Paired axial CT (left) and PSMA PET (right), 18F-PSMA tracer.
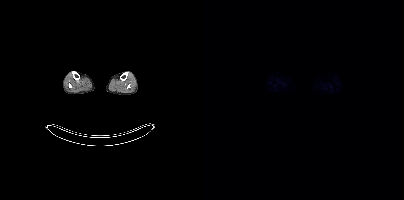
No tumor lesions annotated on this slice.